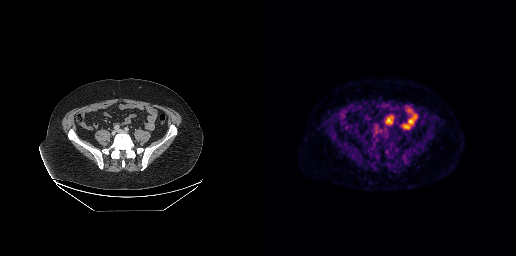
{"image_size":[516,256],"boxes_on":"pet_panel","coord_format":"x0,y0,x1,y1","psma_avid_lesions":false,"modality":"PSMA PET/CT","view":"axial","tracer":"18F"}